Left: CT. Right: PSMA PET, same axial level, 18F-PSMA tracer.
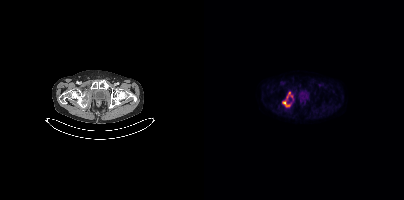
Coordinates are pixels of the whole 404×200 image, on the PET (right) panel. PSMA-avid tumor lesion bounding box (x0, y0)-(x1, y1): (282, 92)-(293, 106).